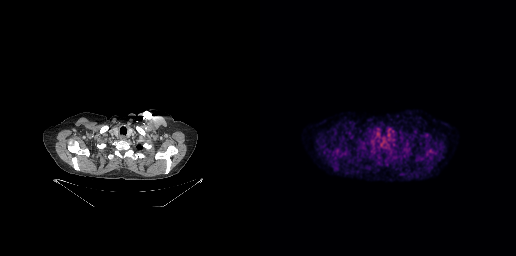
No PSMA-avid tumor lesions on this slice.